Two-panel axial: CT | PSMA PET, [18F]PSMA-1007 tracer. Slice 110 of 263.
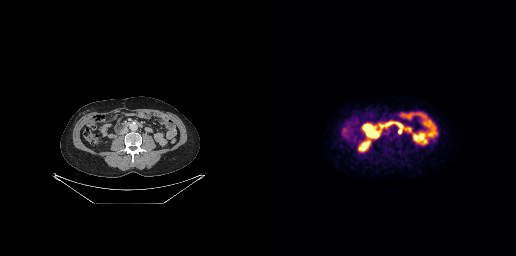
Coordinates are pixels of the whole 516×256 image, on the PET (right) panel. PSMA-avid tumor lesion bounding boxes:
| # | x0 | y0 | x1 | y1 |
|---|---|---|---|---|
| 1 | 398 | 127 | 402 | 133 |